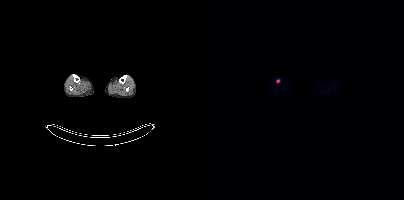
- Paired axial CT (left) and PSMA PET (right), 18F tracer
- PET matrix 200×200, 4.1 mm in-plane voxel size
Findings: Coordinates are pixels of the whole 404×200 image, on the PET (right) panel. Small PSMA-avid focus (2 to 4 PET voxels across) near (center x, center y): (277, 80).